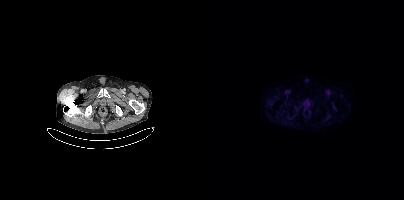
No tumor lesions annotated on this slice.